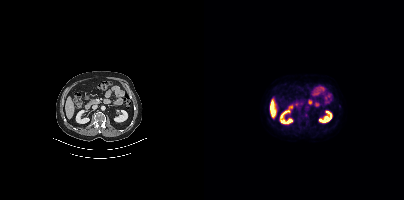
{"modality":"PSMA PET/CT","view":"axial","tracer":"18F","image_size":[404,200],"boxes_on":"pet_panel","coord_format":"x0,y0,x1,y1","psma_avid_lesions":false}